- Paired axial CT (left) and PSMA PET (right), 18F-PSMA tracer
- acquired on GE Discovery 690
- PET matrix 256×256, 2.7 mm in-plane voxel size
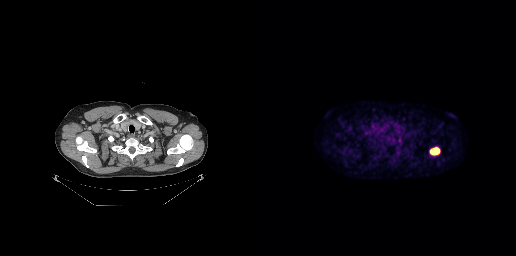
Findings: Coordinates are pixels of the whole 516×256 image, on the PET (right) panel. PSMA-avid tumor lesion bounding box (x1, y1, x2, y2): x1=430 y1=147 x2=439 y2=155.